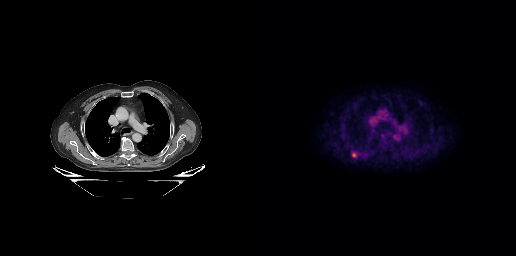
Coordinates are pixels of the whole 516×256 image, on the PET (right) panel. PSMA-avid tumor lesion bounding box (x1, y1, x2, y2): x1=352 y1=152 x2=356 y2=157.